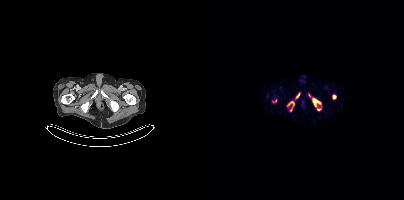
{"modality":"PSMA PET/CT","view":"axial","tracer":"18F-PSMA","image_size":[404,200],"boxes_on":"pet_panel","coord_format":"x0,y0,x1,y1","partial":true,"lesion_bboxes":[[312,98,321,110],[287,101,294,106],[296,93,299,97]],"small_foci_centers":[[334,96],[291,109],[275,100]]}